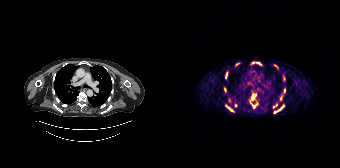
Coordinates are pixels of the whole 340×168 image, on the PET (right) panel. (showing 12 of 19 foci) PSMA-avid tumor lesion bounding boxes (x1, y1, x2, y2): x1=274 y1=105 x2=283 y2=113; x1=251 y1=94 x2=255 y2=100; x1=226 y1=106 x2=232 y2=111; x1=274 y1=64 x2=278 y2=68; x1=225 y1=72 x2=227 y2=78. Small PSMA-avid foci (2 to 4 PET voxels across) near (center x, center y): (258, 63); (254, 106); (237, 64); (284, 90); (283, 77); (250, 102); (235, 105).